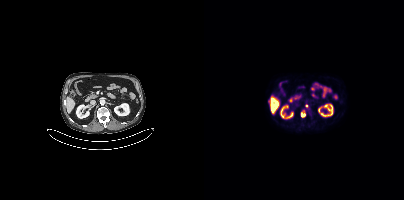
{"image_size":[404,200],"boxes_on":"pet_panel","coord_format":"x0,y0,x1,y1","lesion_bboxes":[],"small_foci_centers":[[302,111],[308,106]],"modality":"PSMA PET/CT","view":"axial","tracer":"[18F]PSMA-1007"}